Technique: Paired axial CT (left) and PSMA PET (right), 18F tracer. PET matrix 256×256, 2.7 mm in-plane voxel size.
Note: Face de-identified by blanking a block of the head.
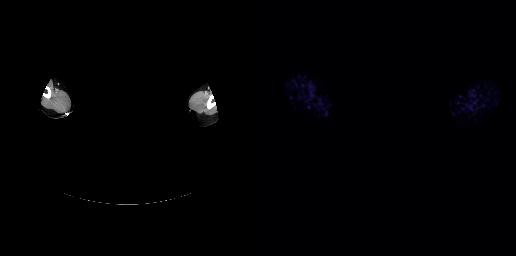
Findings: No tumor lesions annotated on this slice.